modality: PSMA PET/CT | tracer: 18F-PSMA | view: axial | PET matrix: 200×200
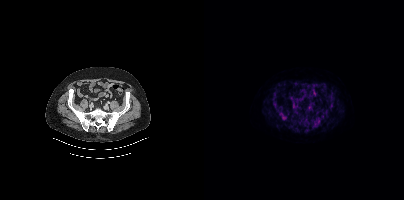
Coordinates are pixels of the whole 404×200 image, on the PET (right) panel. (showing 7 of 8 foci) PSMA-avid tumor lesion bounding boxes (x0,y0,x1,y1): [313,119,320,127] [279,112,286,120] [273,89,278,96] [323,110,327,114] [293,108,297,112] [330,103,333,107]. Small PSMA-avid focus (2 to 4 PET voxels across) near (center x, center y): (308, 125).